modality: PSMA PET/CT | tracer: [18F]PSMA-1007 | view: axial | PET matrix: 256×256
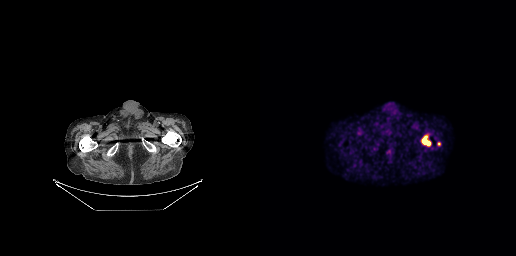
Coordinates are pixels of the whole 516×256 image, on the PET (right) panel. PSMA-avid tumor lesion bounding box (x0, y0)-(x1, y1): (422, 135)-(430, 145). Small PSMA-avid focus (2 to 4 PET voxels across) near (center x, center y): (438, 143).